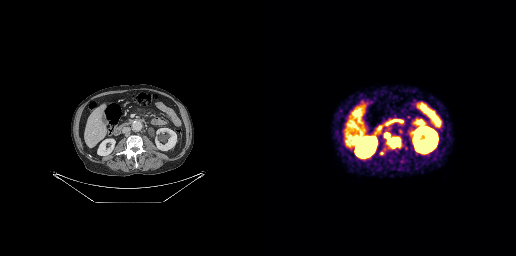
Findings: Coordinates are pixels of the whole 516×256 image, on the PET (right) panel. PSMA-avid tumor lesion bounding boxes (x1, y1, x2, y2): x1=385 y1=133 x2=401 y2=147 / x1=380 y1=151 x2=384 y2=155.
Technique: Two-panel axial: CT | PSMA PET, 68Ga tracer. acquired on GE Discovery 690. PET matrix 256×256, 2.7 mm in-plane voxel size.